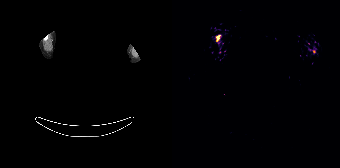
Coordinates are pixels of the whole 340×168 image, on the PET (right) panel. PSMA-avid tumor lesion bounding box (x1, y1, x2, y2): x1=216 y1=35 x2=220 y2=40. Small PSMA-avid focus (2 to 4 PET voxels across) near (center x, center y): (313, 51).
De-identified by setting a box covering the face to black before release.